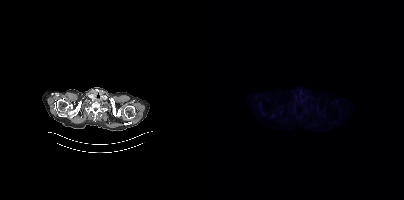
Paired axial CT (left) and PSMA PET (right), [18F]PSMA-1007 tracer. Slice position z = -454 mm. PET matrix 200×200, 4.1 mm in-plane voxel size. This slice has no annotated PSMA-avid lesion.